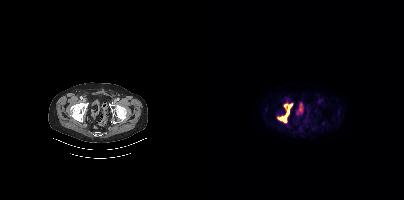
Coordinates are pixels of the whole 404×200 image, on the PET (right) panel. PSMA-avid tumor lesion bounding box (x1, y1, x2, y2): x1=278 y1=104 x2=292 y2=122. Small PSMA-avid focus (2 to 4 PET voxels across) near (center x, center y): (285, 105).